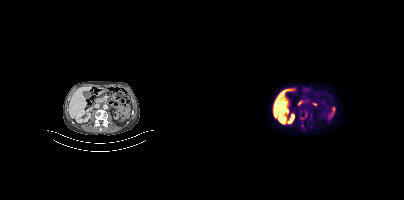
Coordinates are pixels of the whole 404×200 image, on the PET (right) panel. PSMA-avid tumor lesion bounding box (x0,y0,x1,y1): [300,111,307,119]. Small PSMA-avid focus (2 to 4 PET voxels across) near (center x, center y): (300, 111).